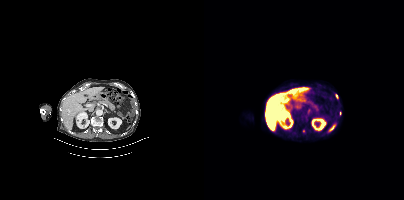
- Left: CT. Right: PSMA PET, same axial level, [18F]PSMA-1007 tracer
- PET matrix 200×200, 4.1 mm in-plane voxel size
Findings: Coordinates are pixels of the whole 404×200 image, on the PET (right) panel. PSMA-avid tumor lesion bounding box (x1, y1, x2, y2): x1=335 y1=94 x2=338 y2=98. Small PSMA-avid foci (2 to 4 PET voxels across) near (center x, center y): (340, 113) / (303, 130).